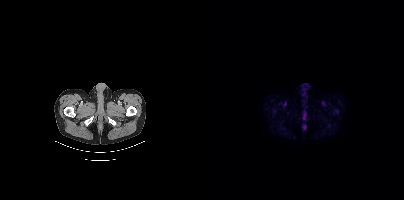
{"modality":"PSMA PET/CT","view":"axial","tracer":"[18F]PSMA-1007","image_size":[404,200],"boxes_on":"pet_panel","coord_format":"x0,y0,x1,y1","psma_avid_lesions":false}